Technique: Paired axial CT (left) and PSMA PET (right), [18F]PSMA-1007 tracer.
Note: Head region blanked for anonymization (face removed).
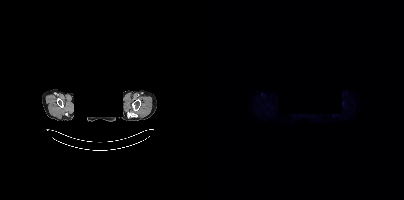
Findings: This slice has no annotated PSMA-avid lesion.